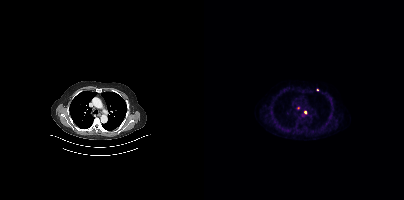
Coordinates are pixels of the whole 404×200 image, on the PET (right) panel. Small PSMA-avid foci (2 to 4 PET voxels across) near (center x, center y): (305, 112) (317, 89) (298, 107). Paired axial CT (left) and PSMA PET (right), 18F tracer.